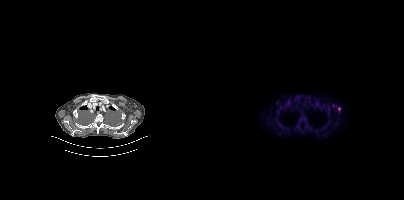
Coordinates are pixels of the whole 404×200 image, on the PET (right) panel. (showing 3 of 6 foci) Small PSMA-avid foci (2 to 4 PET voxels across) near (center x, center y): (304, 119) | (288, 101) | (339, 108).
modality: PSMA PET/CT | tracer: [18F]PSMA-1007 | view: axial | PET matrix: 200×200